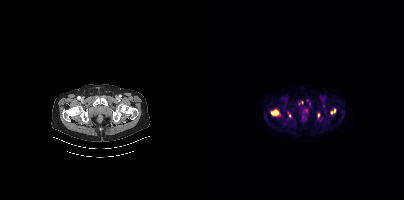
- Paired axial CT (left) and PSMA PET (right), 18F tracer
- acquired on Siemens Biograph mCT Flow 20
- slice 55 of 407
- PET matrix 200×200, 4.1 mm in-plane voxel size
Findings: Coordinates are pixels of the whole 404×200 image, on the PET (right) panel. PSMA-avid tumor lesion bounding boxes (x1, y1, x2, y2): x1=271 y1=109 x2=280 y2=115 / x1=330 y1=108 x2=336 y2=114 / x1=287 y1=111 x2=291 y2=117. Small PSMA-avid foci (2 to 4 PET voxels across) near (center x, center y): (299, 103) / (324, 105) / (302, 102) / (318, 115) / (307, 100).